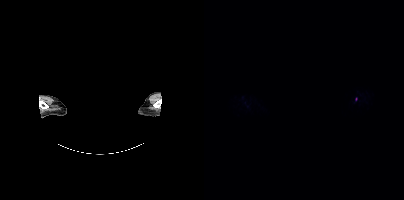
{"modality":"PSMA PET/CT","view":"axial","tracer":"18F","image_size":[404,200],"boxes_on":"pet_panel","coord_format":"x0,y0,x1,y1","redaction":"head region blanked (face removed)","lesion_bboxes":[],"small_foci_centers":[[356,99]]}